Technique: Paired axial CT (left) and PSMA PET (right), [18F]PSMA-1007 tracer. slice 289 of 367. PET matrix 200×200, 4.1 mm in-plane voxel size.
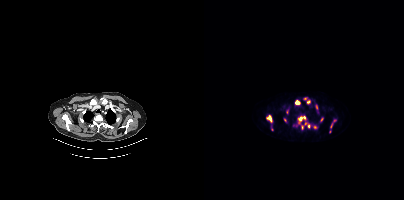
Findings: Coordinates are pixels of the whole 404×200 image, on the PET (right) panel. (showing 13 of 15 foci) PSMA-avid tumor lesion bounding boxes (x0, y0)-(x1, y1): (298, 116)-(305, 123); (267, 115)-(271, 122); (295, 100)-(299, 104). Small PSMA-avid foci (2 to 4 PET voxels across) near (center x, center y): (316, 106); (285, 120); (308, 125); (302, 127); (308, 101); (331, 125); (334, 120); (305, 123); (314, 126); (321, 119).